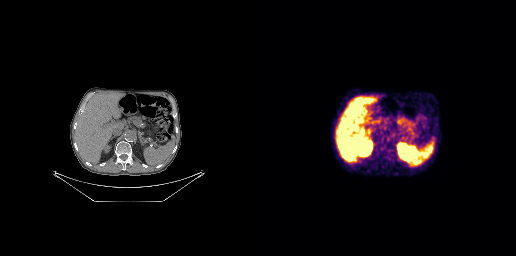
Technique: Paired axial CT (left) and PSMA PET (right), 68Ga-PSMA tracer.
Findings: No tumor lesions annotated on this slice.